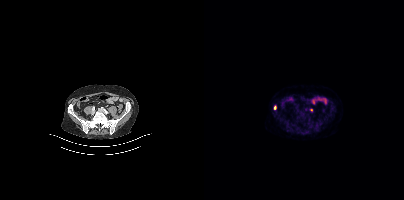
Findings: Coordinates are pixels of the whole 404×200 image, on the PET (right) panel. Small PSMA-avid foci (2 to 4 PET voxels across) near (center x, center y): (275, 107); (311, 109).
- Left: CT. Right: PSMA PET, same axial level, 18F tracer
- slice position z = -800 mm